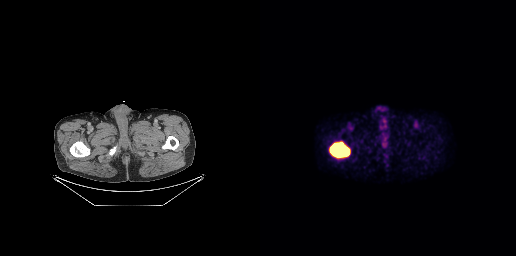
Technique: Left: CT. Right: PSMA PET, same axial level, 18F-PSMA tracer. slice 42 of 263. PET matrix 256×256, 2.7 mm in-plane voxel size.
Findings: Coordinates are pixels of the whole 516×256 image, on the PET (right) panel. PSMA-avid tumor lesion bounding box (x0, y0)-(x1, y1): (329, 141)-(350, 159).